Left: CT. Right: PSMA PET, same axial level, 18F-PSMA tracer.
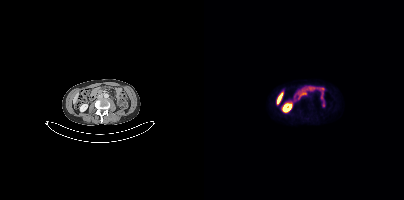
This slice has no annotated PSMA-avid lesion.